Paired axial CT (left) and PSMA PET (right), [68Ga]Ga-PSMA-11 tracer. Slice 230 of 263. PET matrix 256×256, 2.7 mm in-plane voxel size.
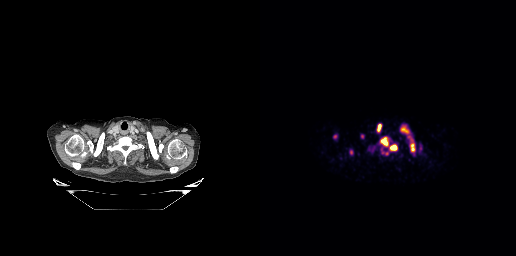
Coordinates are pixels of the whole 516×256 image, on the PET (right) panel. PSMA-avid tumor lesion bounding boxes (partial; 2 more foci not listed):
| # | x0 | y0 | x1 | y1 |
|---|---|---|---|---|
| 1 | 390 | 145 | 397 | 150 |
| 2 | 410 | 143 | 414 | 151 |
| 3 | 401 | 127 | 408 | 133 |
| 4 | 382 | 140 | 386 | 143 |